Left: CT. Right: PSMA PET, same axial level, [18F]PSMA-1007 tracer. Slice position z = -130 mm. PET matrix 200×200, 4.1 mm in-plane voxel size.
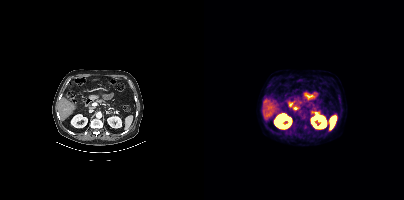
No PSMA-avid tumor lesions on this slice.